Technique: Paired axial CT (left) and PSMA PET (right), 18F tracer. slice 233 of 433.
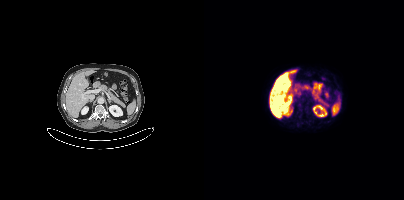
Findings: Only PSMA-avid lesion pieces thinner than 2 PET voxels on this slice (not listed).